- Paired axial CT (left) and PSMA PET (right), 18F tracer
- acquired on GE Discovery 690
- slice position z = -263 mm
- PET matrix 256×256, 2.7 mm in-plane voxel size
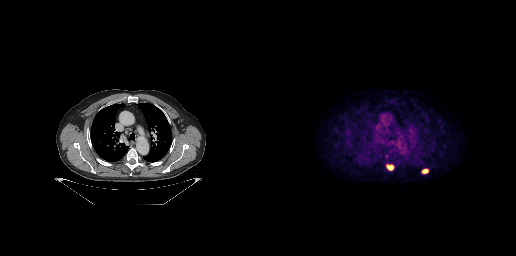
Findings: Coordinates are pixels of the whole 516×256 image, on the PET (right) panel. PSMA-avid tumor lesion bounding boxes (x0,y0,x1,y1): [386,164,393,170], [422,169,428,173].